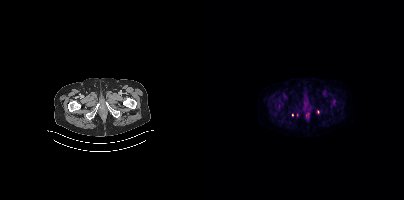
{"image_size":[404,200],"boxes_on":"pet_panel","coord_format":"x0,y0,x1,y1","lesion_bboxes":[],"small_foci_centers":[[318,111],[334,101],[297,114],[292,114]],"modality":"PSMA PET/CT","view":"axial","tracer":"[18F]PSMA-1007"}